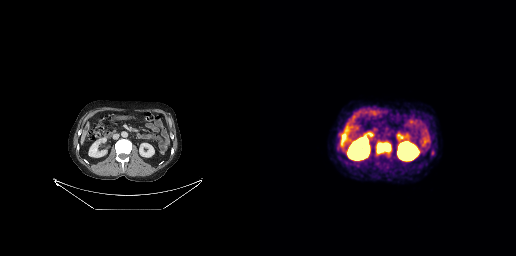
{"modality":"PSMA PET/CT","view":"axial","tracer":"18F-PSMA","image_size":[516,256],"boxes_on":"pet_panel","coord_format":"x0,y0,x1,y1","lesion_bboxes":[[376,142,391,153]]}